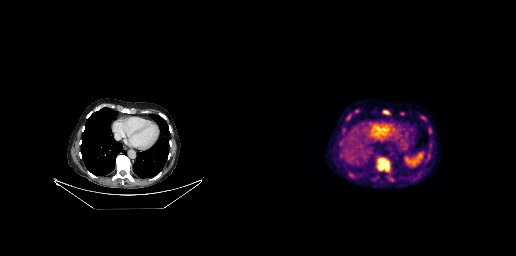
Paired axial CT (left) and PSMA PET (right), 18F-PSMA tracer. PET matrix 256×256, 2.7 mm in-plane voxel size. Coordinates are pixels of the whole 516×256 image, on the PET (right) panel. (showing 6 of 7 foci) PSMA-avid tumor lesion bounding boxes (x0, y0)-(x1, y1): (377, 158)-(389, 171) / (383, 110)-(389, 114) / (346, 114)-(351, 120) / (429, 127)-(432, 133). Small PSMA-avid foci (2 to 4 PET voxels across) near (center x, center y): (356, 111) / (340, 143).